Technique: Left: CT. Right: PSMA PET, same axial level, 68Ga-PSMA tracer. acquired on GE Discovery 690. slice 238 of 263. PET matrix 256×256, 2.7 mm in-plane voxel size.
Note: Any black rectangle over the head is a privacy mask, not anatomy.
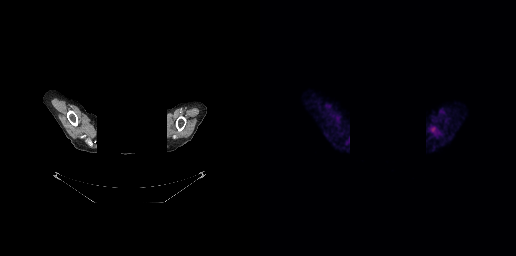
Findings: Negative for PSMA-avid disease on this slice.